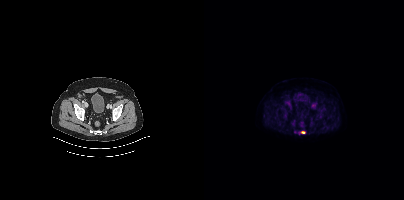
Left: CT. Right: PSMA PET, same axial level, 18F tracer. Acquired on Siemens Biograph mCT Flow 20.
Coordinates are pixels of the whole 404×200 image, on the PET (right) panel. PSMA-avid tumor lesion bounding boxes:
| # | x0 | y0 | x1 | y1 |
|---|---|---|---|---|
| 1 | 300 | 131 | 305 | 133 |